modality: PSMA PET/CT | tracer: 18F | view: axial
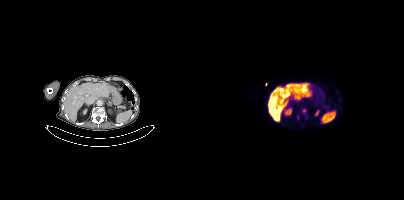
Coordinates are pixels of the whole 404×200 image, on the PET (right) panel. Small PSMA-avid foci (2 to 4 PET voxels across) near (center x, center y): (266, 84) | (304, 110) | (297, 117).